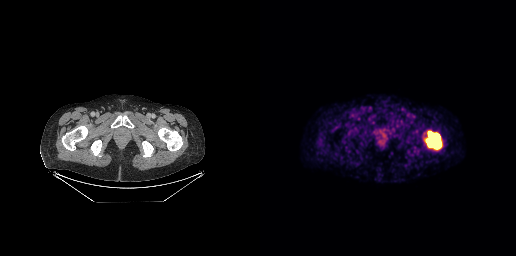
Left: CT. Right: PSMA PET, same axial level, 68Ga tracer. Coordinates are pixels of the whole 516×256 image, on the PET (right) panel. PSMA-avid tumor lesion bounding box (x1, y1, x2, y2): x1=425 y1=131 x2=441 y2=149.